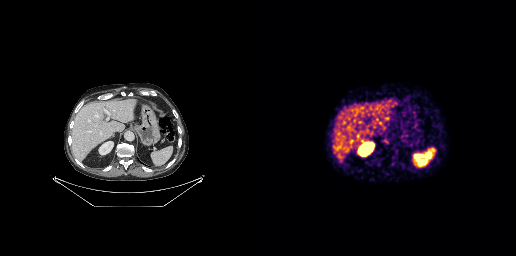
Coordinates are pixels of the whole 516×256 image, on the PET (right) panel. Small PSMA-avid focus (2 to 4 PET voxels across) near (center x, center y): (385, 141).